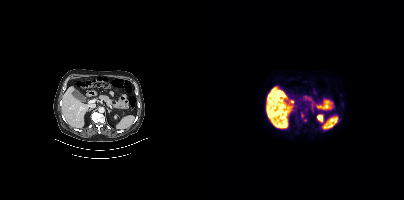
{"modality":"PSMA PET/CT","view":"axial","tracer":"18F-PSMA","image_size":[404,200],"boxes_on":"pet_panel","coord_format":"x0,y0,x1,y1","partial":true,"lesion_bboxes":[],"small_foci_centers":[[304,119]]}